Paired axial CT (left) and PSMA PET (right), 18F-PSMA tracer. Acquired on Siemens Biograph mCT Flow 20. Slice 389 of 435. PET matrix 200×200, 4.1 mm in-plane voxel size. Privacy masking over the head, with the pixels inside a rectangle set to black.
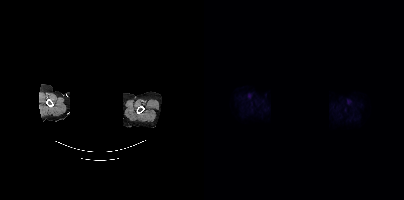
This slice has no annotated PSMA-avid lesion.